modality: PSMA PET/CT | tracer: 18F-PSMA | view: axial | PET matrix: 200×200
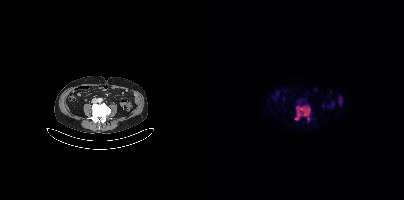
Coordinates are pixels of the whole 404×200 image, on the PET (right) panel. PSMA-avid tumor lesion bounding box (x0,y0,x1,y1): [294,105,310,121].